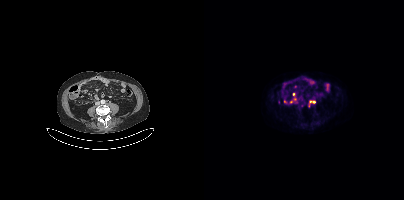
Coordinates are pixels of the whole 404×200 image, on the PET (right) panel. (showing 5 of 6 foci) Small PSMA-avid foci (2 to 4 PET voxels across) near (center x, center y): (314, 102), (284, 101), (291, 101), (310, 101), (293, 99).